Technique: Left: CT. Right: PSMA PET, same axial level, [68Ga]Ga-PSMA-11 tracer.
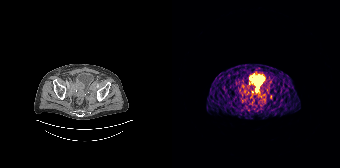
Findings: Coordinates are pixels of the whole 340×168 image, on the PET (right) panel. PSMA-avid tumor lesion bounding box (x0,y0,x1,y1): [256,84,259,90].